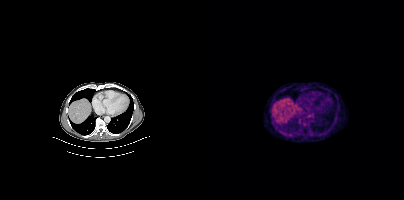
Coordinates are pixels of the whole 404×200 image, on the PET (right) panel. PSMA-avid tumor lesion bounding boxes:
| # | x0 | y0 | x1 | y1 |
|---|---|---|---|---|
| 1 | 322 | 131 | 326 | 135 |
| 2 | 298 | 118 | 302 | 122 |
Small PSMA-avid foci (2 to 4 PET voxels across) near (center x, center y): (304, 126); (287, 135).
Paired axial CT (left) and PSMA PET (right), 18F-PSMA tracer. PET matrix 200×200, 4.1 mm in-plane voxel size.